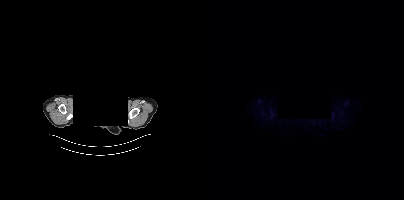
Any black rectangle over the head is a privacy mask, not anatomy. Left: CT. Right: PSMA PET, same axial level, [18F]PSMA-1007 tracer. Acquired on Siemens Biograph mCT Flow 20. Slice 354 of 389. PET matrix 200×200, 4.1 mm in-plane voxel size. This slice has no annotated PSMA-avid lesion.